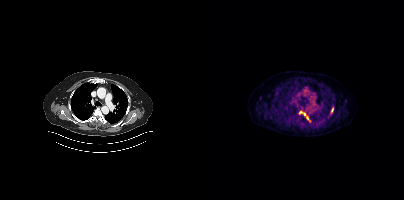
Technique: Paired axial CT (left) and PSMA PET (right), [18F]PSMA-1007 tracer. PET matrix 200×200, 4.1 mm in-plane voxel size.
Findings: Coordinates are pixels of the whole 404×200 image, on the PET (right) panel. PSMA-avid tumor lesion bounding boxes (x1, y1, x2, y2): x1=299 y1=111 x2=310 y2=121 | x1=331 y1=107 x2=333 y2=113. Small PSMA-avid focus (2 to 4 PET voxels across) near (center x, center y): (260, 97).